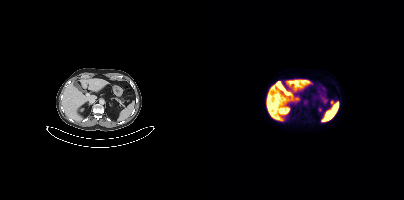
{"modality":"PSMA PET/CT","view":"axial","tracer":"[18F]PSMA-1007","image_size":[404,200],"boxes_on":"pet_panel","coord_format":"x0,y0,x1,y1","lesion_bboxes":[],"small_foci_centers":[[332,102]]}